Left: CT. Right: PSMA PET, same axial level, [18F]PSMA-1007 tracer.
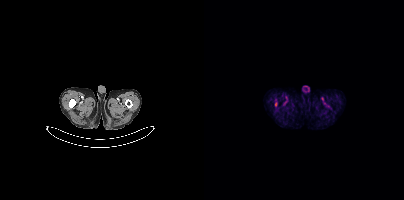
Coordinates are pixels of the whole 404×200 image, on the PET (right) panel. PSMA-avid tumor lesion bounding box (x0, y0)-(x1, y1): (275, 102)-(277, 106).